modality: PSMA PET/CT | tracer: 18F-PSMA | view: axial | PET matrix: 200×200
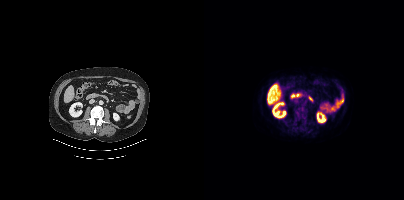
No PSMA-avid tumor lesions on this slice.